Technique: Two-panel axial: CT | PSMA PET, 68Ga tracer. slice 164 of 263.
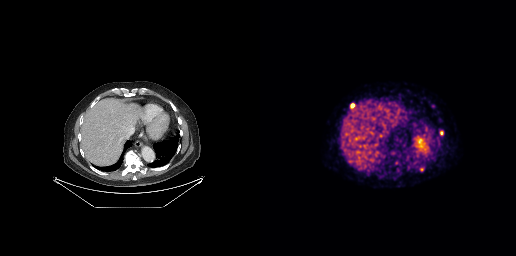
Findings: Coordinates are pixels of the whole 516×256 image, on the PET (right) panel. PSMA-avid tumor lesion bounding box (x1, y1, x2, y2): x1=350 y1=103 x2=354 y2=108. Small PSMA-avid foci (2 to 4 PET voxels across) near (center x, center y): (421, 169) / (441, 132).